Paired axial CT (left) and PSMA PET (right), [68Ga]Ga-PSMA-11 tracer. Acquired on Siemens Biograph mCT Flow 20. Privacy masking over the head, with the pixels inside a rectangle set to black.
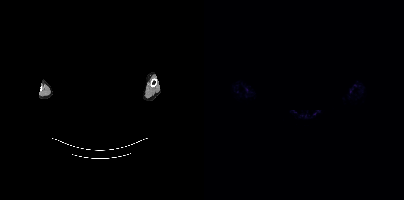
No PSMA-avid tumor lesions on this slice.